modality: PSMA PET/CT | tracer: [18F]PSMA-1007 | view: axial
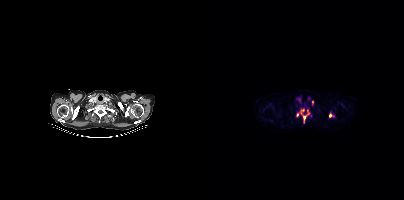
Coordinates are pixels of the whole 404×200 image, on the PET (right) panel. (showing 5 of 6 foci) PSMA-avid tumor lesion bounding boxes (x0,y0,x1,y1): [300,109,305,122] [329,113,332,117]. Small PSMA-avid foci (2 to 4 PET voxels across) near (center x, center y): (308, 113) (312, 102) (297, 115).